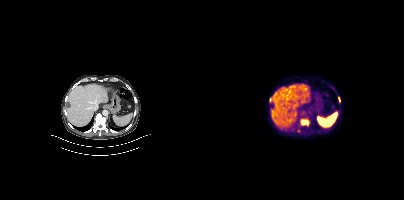
- Two-panel axial: CT | PSMA PET, [18F]PSMA-1007 tracer
- acquired on Siemens Biograph mCT Flow 20
- slice position z = -628 mm
- PET matrix 200×200, 4.1 mm in-plane voxel size
Findings: Coordinates are pixels of the whole 404×200 image, on the PET (right) panel. (showing 2 of 5 foci) PSMA-avid tumor lesion bounding box (x0, y0)-(x1, y1): (301, 119)-(309, 125). Small PSMA-avid focus (2 to 4 PET voxels across) near (center x, center y): (270, 99).